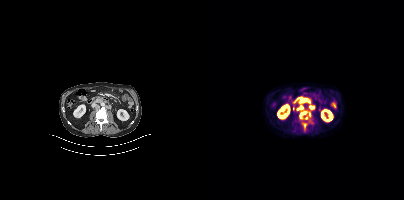
Coordinates are pixels of the whole 404×200 image, on the PET (right) panel. (showing 7 of 9 foci) PSMA-avid tumor lesion bounding boxes (x0, y0)-(x1, y1): (299, 111)-(307, 118) | (300, 97)-(306, 102) | (310, 106)-(314, 108) | (309, 112)-(310, 116). Small PSMA-avid foci (2 to 4 PET voxels across) near (center x, center y): (301, 107) | (305, 125) | (306, 118).